Left: CT. Right: PSMA PET, same axial level, 18F-PSMA tracer. PET matrix 200×200, 4.1 mm in-plane voxel size.
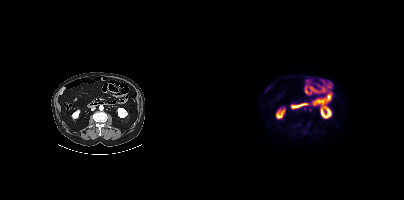
No tumor lesions annotated on this slice.